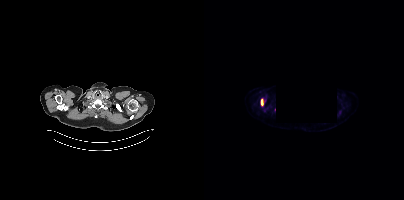
A block of pixels was blacked out before release to protect privacy. Two-panel axial: CT | PSMA PET, 18F-PSMA tracer.
Coordinates are pixels of the whole 404×200 image, on the PET (right) panel. PSMA-avid tumor lesion bounding boxes (partial; 1 more focus not listed):
| # | x0 | y0 | x1 | y1 |
|---|---|---|---|---|
| 1 | 260 | 98 | 263 | 106 |